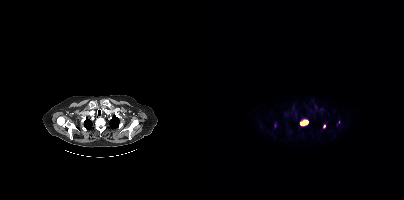
Technique: Left: CT. Right: PSMA PET, same axial level, 18F tracer. slice position z = -938 mm. PET matrix 200×200, 4.1 mm in-plane voxel size.
Findings: Coordinates are pixels of the whole 404×200 image, on the PET (right) panel. (showing 2 of 3 foci) PSMA-avid tumor lesion bounding box (x0, y0)-(x1, y1): (300, 118)-(309, 125). Small PSMA-avid focus (2 to 4 PET voxels across) near (center x, center y): (324, 126).